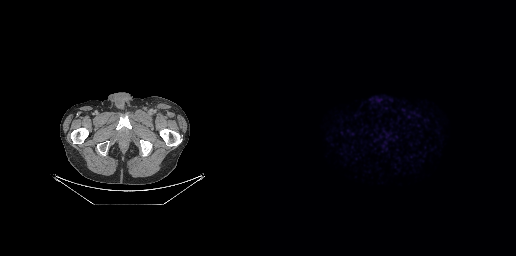
Technique: Paired axial CT (left) and PSMA PET (right), 18F-PSMA tracer. acquired on GE Discovery 690. slice 46 of 263. PET matrix 256×256, 2.7 mm in-plane voxel size.
Findings: No tumor lesions annotated on this slice.